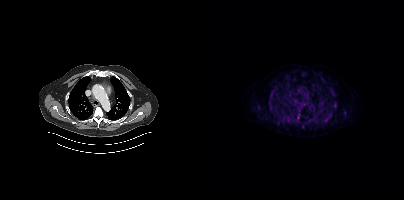
Coordinates are pixels of the whole 404×200 image, on the PET (right) panel. PSMA-avid tumor lesion bounding boxes (x0,y0,x1,y1): [270,90,274,95], [327,115,331,120], [277,117,281,121], [307,119,311,123], [343,112,347,116], [269,104,272,108], [330,87,333,91], [334,104,336,108], [298,113,299,118]. Small PSMA-avid foci (2 to 4 PET voxels across) near (center x, center y): (303, 126), (304, 73). Two-panel axial: CT | PSMA PET, 18F-PSMA tracer. PET matrix 200×200, 4.1 mm in-plane voxel size.